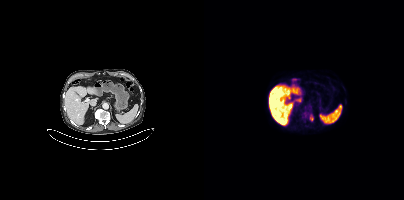
Coordinates are pixels of the whole 404×200 image, on the PET (right) panel. PSMA-avid tumor lesion bounding box (x0,y0,x1,y1): [303,111,307,115]. Small PSMA-avid focus (2 to 4 PET voxels across) near (center x, center y): (311, 118).